Paired axial CT (left) and PSMA PET (right), 68Ga tracer. Acquired on GE Discovery 690. Slice position z = -510 mm.
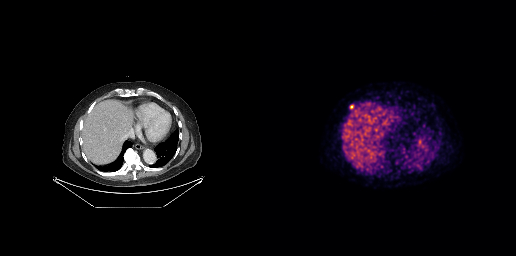
Coordinates are pixels of the whole 516×256 image, on the PET (right) panel. Small PSMA-avid focus (2 to 4 PET voxels across) near (center x, center y): (351, 107).